Privacy masking over the head, with the pixels inside a rectangle set to black.
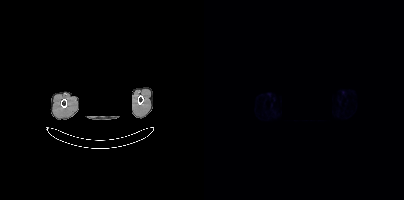
Negative for PSMA-avid disease on this slice.